Technique: Left: CT. Right: PSMA PET, same axial level, 18F-PSMA tracer. PET matrix 200×200, 4.1 mm in-plane voxel size.
Note: The head region is masked for de-identification.
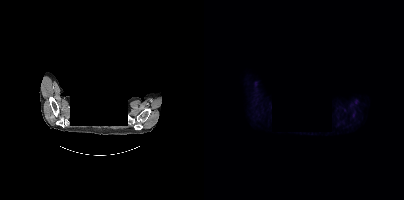
Findings: Negative for PSMA-avid disease on this slice.